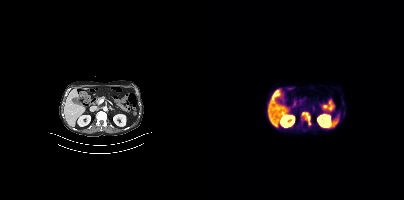
modality: PSMA PET/CT | tracer: 18F-PSMA | view: axial
Coordinates are pixels of the whole 404×200 image, on the PET (right) panel. PSMA-avid tumor lesion bounding boxes (x0,y0,x1,y1): [301,112,310,124] [343,111,345,116].